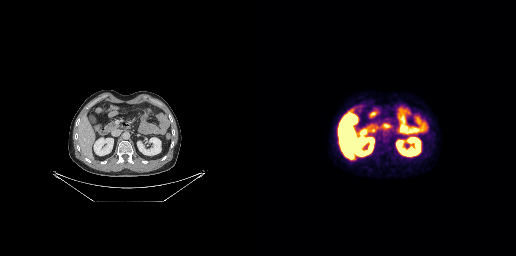
Findings: Coordinates are pixels of the whole 516×256 image, on the PET (right) panel. Small PSMA-avid focus (2 to 4 PET voxels across) near (center x, center y): (390, 136).
Technique: Two-panel axial: CT | PSMA PET, [18F]PSMA-1007 tracer.